Left: CT. Right: PSMA PET, same axial level, 18F tracer. Slice position z = -1141 mm. PET matrix 200×200, 4.1 mm in-plane voxel size.
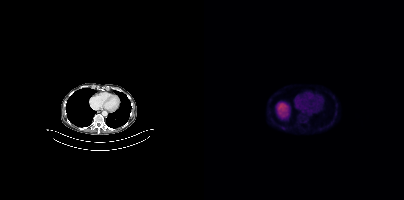
Negative for PSMA-avid disease on this slice.